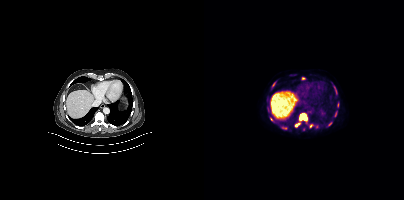
Coordinates are pixels of the whole 404×200 image, on the PET (right) panel. (showing 7 of 10 foci) PSMA-avid tumor lesion bounding boxes (x0, y0)-(x1, y1): (299, 113)-(307, 120) | (282, 126)-(287, 129) | (295, 123)-(299, 126) | (272, 82)-(275, 86). Small PSMA-avid foci (2 to 4 PET voxels across) near (center x, center y): (311, 125) | (271, 119) | (335, 113). Left: CT. Right: PSMA PET, same axial level, [18F]PSMA-1007 tracer. Acquired on Siemens Biograph mCT Flow 20. PET matrix 200×200, 4.1 mm in-plane voxel size.